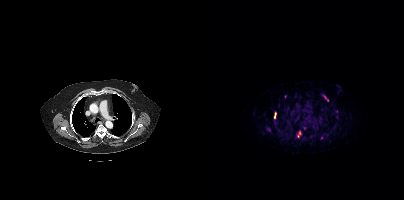
Coordinates are pixels of the whole 404×200 image, on the PET (right) panel. (showing 5 of 6 foci) PSMA-avid tumor lesion bounding boxes (x0,y0,x1,y1): [296,130,301,137] [322,95,328,101] [274,112,276,118]. Small PSMA-avid foci (2 to 4 PET voxels across) near (center x, center y): (304, 128) (285, 96).